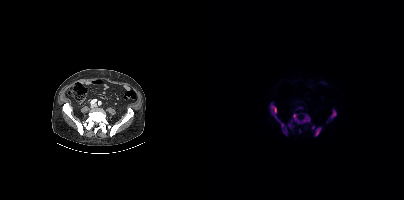
- Paired axial CT (left) and PSMA PET (right), 18F-PSMA tracer
- PET matrix 200×200, 4.1 mm in-plane voxel size
Findings: Coordinates are pixels of the whole 404×200 image, on the PET (right) panel. (showing 9 of 10 foci) PSMA-avid tumor lesion bounding boxes (x0,y0,x1,y1): [293,114,309,123] [271,104,276,117] [278,120,287,134] [330,109,336,118] [315,127,320,136]. Small PSMA-avid foci (2 to 4 PET voxels across) near (center x, center y): (289, 125) (313, 127) (299, 107) (291, 120).